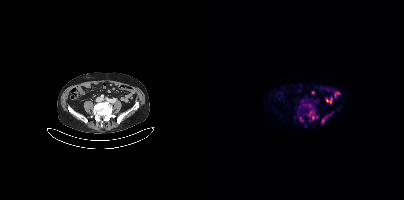
Technique: Two-panel axial: CT | PSMA PET, 18F tracer. slice 134 of 429. PET matrix 200×200, 4.1 mm in-plane voxel size.
Findings: Coordinates are pixels of the whole 404×200 image, on the PET (right) panel. (showing 5 of 6 foci) PSMA-avid tumor lesion bounding boxes (x1, y1, x2, y2): x1=308 y1=111 x2=317 y2=119 | x1=321 y1=116 x2=327 y2=123. Small PSMA-avid foci (2 to 4 PET voxels across) near (center x, center y): (300, 118) | (330, 114) | (309, 105).